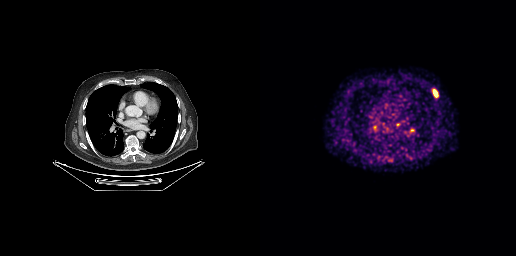
Coordinates are pixels of the whole 516×256 image, on the PET (right) panel. PSMA-avid tumor lesion bounding box (x0,y0,x1,y1): [433,90,437,96]. Left: CT. Right: PSMA PET, same axial level, [68Ga]Ga-PSMA-11 tracer. Acquired on GE Discovery 690. Slice position z = -511 mm. PET matrix 256×256, 2.7 mm in-plane voxel size.